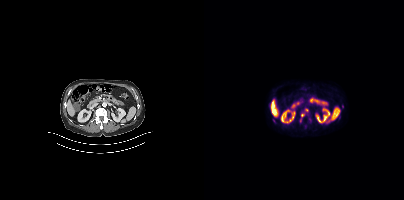
Left: CT. Right: PSMA PET, same axial level, 18F-PSMA tracer. PET matrix 200×200, 4.1 mm in-plane voxel size. Coordinates are pixels of the whole 404×200 image, on the PET (right) panel. (showing 4 of 5 foci) Small PSMA-avid foci (2 to 4 PET voxels across) near (center x, center y): (302, 114) (306, 110) (342, 106) (273, 120).